Two-panel axial: CT | PSMA PET, [18F]PSMA-1007 tracer. Acquired on Siemens Biograph mCT Flow 20. Slice 354 of 454.
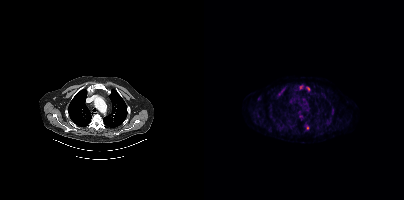
Coordinates are pixels of the whole 404×200 image, on the PET (right) panel. Small PSMA-avid foci (2 to 4 PET voxels across) near (center x, center y): (308, 88) | (307, 127) | (283, 89) | (300, 87).